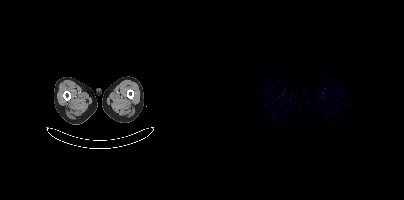
{"image_size":[404,200],"boxes_on":"pet_panel","coord_format":"x0,y0,x1,y1","psma_avid_lesions":false,"modality":"PSMA PET/CT","view":"axial","tracer":"68Ga-PSMA"}